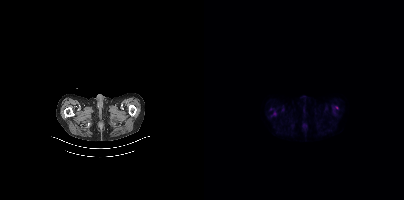
{"modality":"PSMA PET/CT","view":"axial","tracer":"18F","image_size":[404,200],"boxes_on":"pet_panel","coord_format":"x0,y0,x1,y1","lesion_bboxes":[],"small_foci_centers":[[336,107]]}